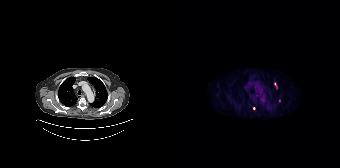
Coordinates are pixels of the whole 340×168 image, on the PET (right) panel. PSMA-avid tumor lesion bounding boxes:
| # | x0 | y0 | x1 | y1 |
|---|---|---|---|---|
| 1 | 274 | 82 | 277 | 88 |
Small PSMA-avid foci (2 to 4 PET voxels across) near (center x, center y): (279, 100); (253, 108).
Paired axial CT (left) and PSMA PET (right), [18F]PSMA-1007 tracer. Acquired on Siemens Biograph 64-4R TruePoint. Slice 128 of 165. PET matrix 168×168, 4.1 mm in-plane voxel size.